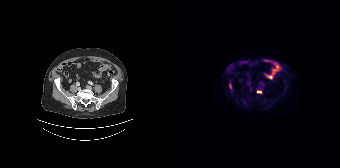
Findings: Coordinates are pixels of the whole 340×168 image, on the PET (right) panel. PSMA-avid tumor lesion bounding boxes (x0, y0)-(x1, y1): (229, 84)-(231, 88) | (257, 91)-(261, 92).
- Paired axial CT (left) and PSMA PET (right), 18F-PSMA tracer
- acquired on Siemens Biograph 64-4R TruePoint
- slice position z = -1430 mm